- Two-panel axial: CT | PSMA PET, 18F-PSMA tracer
- acquired on Siemens Biograph mCT Flow 20
- slice position z = 202 mm
- head region blanked for anonymization (face removed)
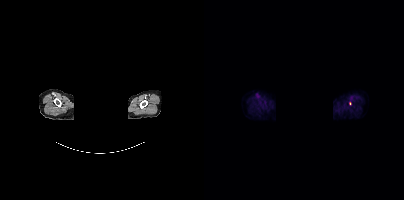
Findings: Coordinates are pixels of the whole 404×200 image, on the PET (right) panel. Small PSMA-avid focus (2 to 4 PET voxels across) near (center x, center y): (349, 103).